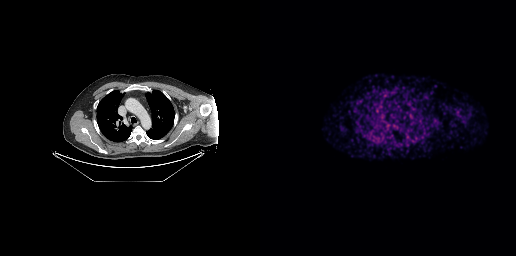
modality: PSMA PET/CT | tracer: 68Ga | view: axial
Negative for PSMA-avid disease on this slice.